Paired axial CT (left) and PSMA PET (right), 68Ga tracer. Slice 275 of 409.
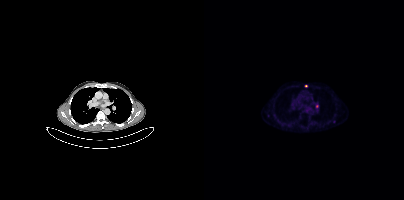
Coordinates are pixels of the whole 404×200 image, on the PET (right) panel. Small PSMA-avid foci (2 to 4 PET voxels across) near (center x, center y): (306, 85) / (316, 106).